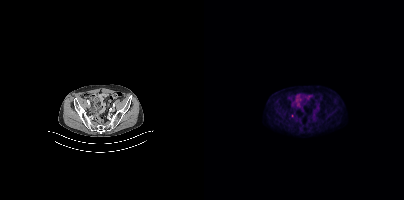
Only PSMA-avid lesion pieces thinner than 2 PET voxels on this slice (not listed).